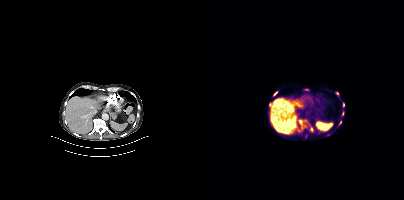
{"image_size":[404,200],"boxes_on":"pet_panel","coord_format":"x0,y0,x1,y1","lesion_bboxes":[[297,119,306,131],[309,124,313,131],[269,103,271,107],[342,111,344,116],[343,102,344,107]],"small_foci_centers":[[336,93],[275,93],[340,122],[306,89],[271,125]],"modality":"PSMA PET/CT","view":"axial","tracer":"[18F]PSMA-1007"}